Technique: Two-panel axial: CT | PSMA PET, 68Ga tracer. acquired on GE Discovery 690. PET matrix 256×256, 2.7 mm in-plane voxel size.
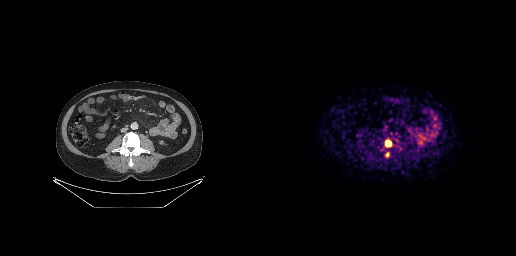
Findings: Coordinates are pixels of the whole 516×256 image, on the PET (right) panel. PSMA-avid tumor lesion bounding box (x0, y0)-(x1, y1): (385, 140)-(391, 146).